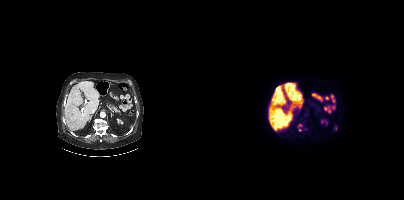
Only PSMA-avid lesion pieces thinner than 2 PET voxels on this slice (not listed). Left: CT. Right: PSMA PET, same axial level, [18F]PSMA-1007 tracer. Acquired on Siemens Biograph mCT Flow 20. Slice 215 of 389.